Left: CT. Right: PSMA PET, same axial level, [18F]PSMA-1007 tracer. PET matrix 200×200, 4.1 mm in-plane voxel size.
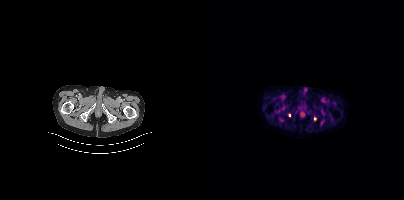
Coordinates are pixels of the whole 404×200 image, on the PET (right) panel. Small PSMA-avid foci (2 to 4 PET voxels across) near (center x, center y): (289, 115), (314, 118).